Paired axial CT (left) and PSMA PET (right), 18F-PSMA tracer. Slice 151 of 373.
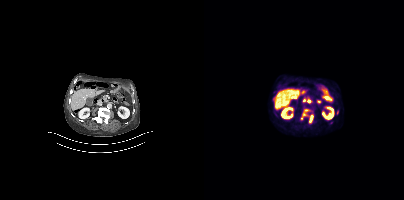
Coordinates are pixels of the whole 404×200 image, on the PET (right) panel. PSMA-avid tumor lesion bounding boxes:
| # | x0 | y0 | x1 | y1 |
|---|---|---|---|---|
| 1 | 301 | 109 | 313 | 123 |
| 2 | 274 | 109 | 276 | 115 |